Paired axial CT (left) and PSMA PET (right), 18F-PSMA tracer. Acquired on Siemens Biograph mCT Flow 20. PET matrix 200×200, 4.1 mm in-plane voxel size.
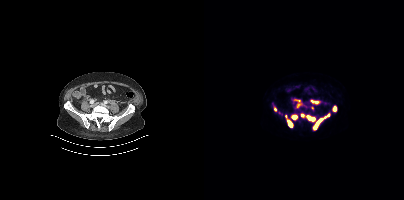
Coordinates are pixels of the whole 404×200 image, on the PET (right) panel. PSMA-avid tumor lesion bounding boxes:
| # | x0 | y0 | x1 | y1 |
|---|---|---|---|---|
| 1 | 313 | 113 | 329 | 130 |
| 2 | 285 | 115 | 293 | 127 |
| 3 | 306 | 115 | 315 | 121 |
| 4 | 291 | 115 | 297 | 119 |
| 5 | 311 | 100 | 319 | 103 |
| 6 | 333 | 106 | 336 | 111 |
| 7 | 301 | 113 | 304 | 117 |
| 8 | 295 | 99 | 300 | 101 |
Small PSMA-avid foci (2 to 4 PET voxels across) near (center x, center y): (298, 105); (275, 109); (312, 107).